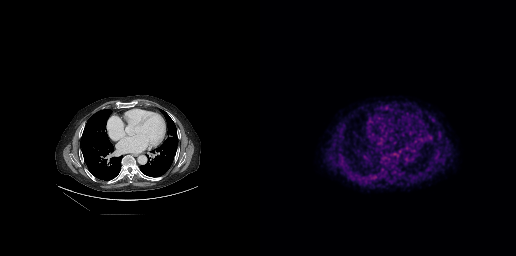
Coordinates are pixels of the whole 516×256 image, on the PET (right) panel. PSMA-avid tumor lesion bounding box (x0,y0,x1,y1): [369,173,379,180].